Technique: Left: CT. Right: PSMA PET, same axial level, [18F]PSMA-1007 tracer. acquired on Siemens Biograph 64-4R TruePoint. slice 61 of 165.
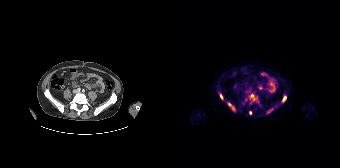
Findings: No PSMA-avid tumor lesions on this slice.